Two-panel axial: CT | PSMA PET, 18F-PSMA tracer. Acquired on Siemens Biograph mCT Flow 20. Slice position z = -596 mm. PET matrix 200×200, 4.1 mm in-plane voxel size.
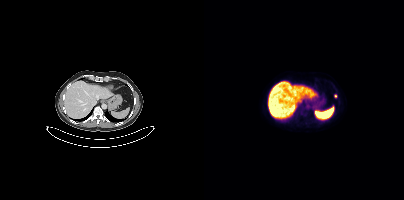
Coordinates are pixels of the whole 404×200 image, on the PET (right) panel. Small PSMA-avid focus (2 to 4 PET voxels across) near (center x, center y): (335, 96).